Two-panel axial: CT | PSMA PET, 68Ga-PSMA tracer. Acquired on Siemens Biograph mCT Flow 20.
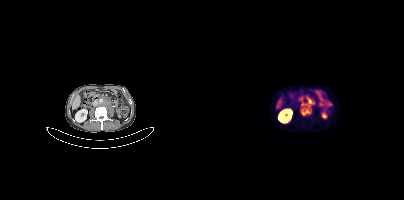
Coordinates are pixels of the whole 404×200 image, on the PET (right) panel. PSMA-avid tumor lesion bounding box (x0, y0)-(x1, y1): (300, 97)-(314, 116). Small PSMA-avid focus (2 to 4 PET voxels across) near (center x, center y): (301, 99).